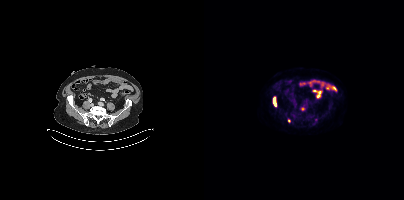
Paired axial CT (left) and PSMA PET (right), 18F tracer. Acquired on Siemens Biograph mCT Flow 20. Coordinates are pixels of the whole 404×200 image, on the PET (right) panel. PSMA-avid tumor lesion bounding box (x0, y0)-(x1, y1): (273, 96)-(276, 106). Small PSMA-avid foci (2 to 4 PET voxels across) near (center x, center y): (302, 109) / (289, 120).